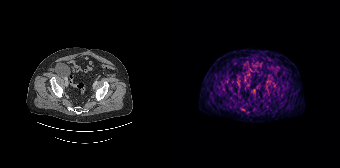
Findings: Coordinates are pixels of the whole 340×168 image, on the PET (right) panel. Small PSMA-avid focus (2 to 4 PET voxels across) near (center x, center y): (242, 109).
Technique: Two-panel axial: CT | PSMA PET, [68Ga]Ga-PSMA-11 tracer.